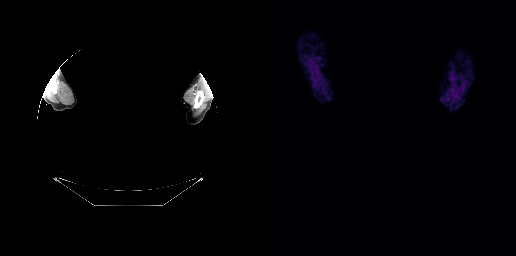
Negative for PSMA-avid disease on this slice. Two-panel axial: CT | PSMA PET, 18F-PSMA tracer. Slice position z = -26 mm. Facial anatomy redacted by setting a rectangular region of the head to black.